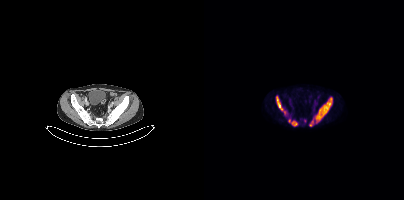
Coordinates are pixels of the whole 404×200 image, on the PET (right) panel. (showing 3 of 4 foci) PSMA-avid tumor lesion bounding boxes (x0,y0,x1,y1): [309,97,332,126] [276,96,286,114] [288,119,297,126]. Two-panel axial: CT | PSMA PET, [18F]PSMA-1007 tracer. Slice 88 of 403.